Technique: Two-panel axial: CT | PSMA PET, 18F-PSMA tracer. PET matrix 200×200, 4.1 mm in-plane voxel size.
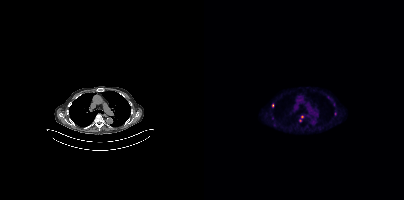
Findings: Coordinates are pixels of the whole 404×200 image, on the PET (right) panel. (showing 3 of 4 foci) Small PSMA-avid foci (2 to 4 PET voxels across) near (center x, center y): (272, 105); (302, 116); (300, 120).